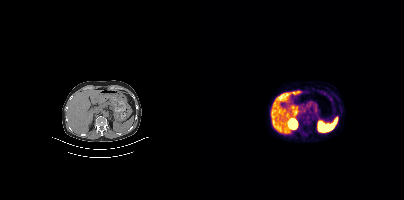
Paired axial CT (left) and PSMA PET (right), [68Ga]Ga-PSMA-11 tracer. Acquired on Siemens Biograph mCT Flow 20. This slice has no annotated PSMA-avid lesion.